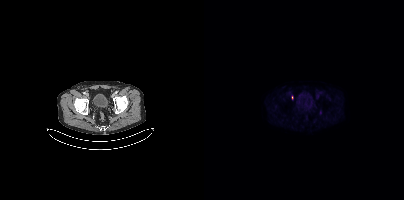
Only PSMA-avid lesion pieces thinner than 2 PET voxels on this slice (not listed). Left: CT. Right: PSMA PET, same axial level, 18F tracer. PET matrix 200×200, 4.1 mm in-plane voxel size.